Paired axial CT (left) and PSMA PET (right), 18F tracer. Slice position z = -271 mm. PET matrix 200×200, 4.1 mm in-plane voxel size. Facial anatomy redacted by setting a rectangular region of the head to black.
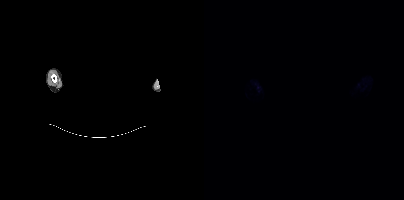
No tumor lesions annotated on this slice.